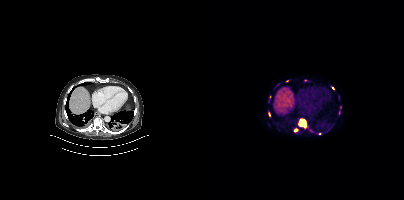
Coordinates are pixels of the whole 404×200 image, on the PET (right) panel. (showing 7 of 10 foci) PSMA-avid tumor lesion bounding boxes (x0,y0,x1,y1): [298,118,308,128]; [293,128,298,132]; [268,112,270,116]. Small PSMA-avid foci (2 to 4 PET voxels across) near (center x, center y): (333, 88); (319, 133); (287, 80); (311, 130). Two-panel axial: CT | PSMA PET, 18F-PSMA tracer. Slice position z = -1177 mm.